Technique: Left: CT. Right: PSMA PET, same axial level, 18F-PSMA tracer. slice position z = -867 mm.
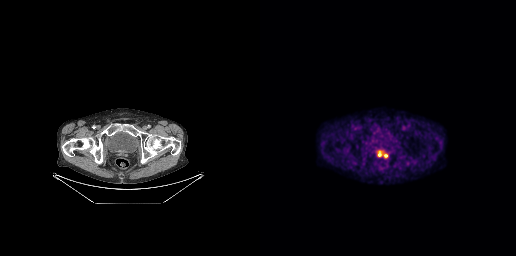
Findings: Coordinates are pixels of the whole 516×256 image, on the PET (right) panel. PSMA-avid tumor lesion bounding box (x0,y0,x1,y1): [379,151,387,157].